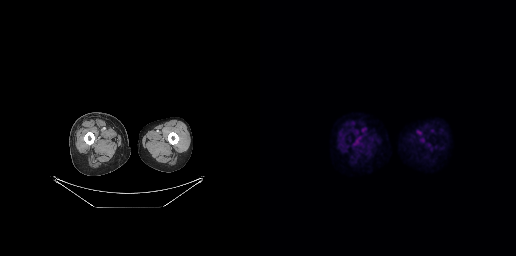
Left: CT. Right: PSMA PET, same axial level, [18F]PSMA-1007 tracer. Slice 23 of 263. PET matrix 256×256, 2.7 mm in-plane voxel size. Negative for PSMA-avid disease on this slice.